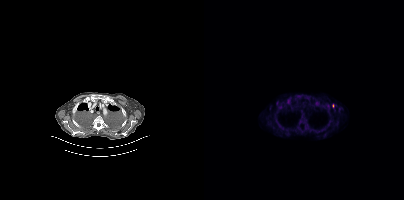
Coordinates are pixels of the whole 404×200 image, on the PET (right) panel. Small PSMA-avid foci (2 to 4 PET voxels across) near (center x, center y): (288, 101); (333, 105); (304, 119); (276, 103).
modality: PSMA PET/CT | tracer: [18F]PSMA-1007 | view: axial